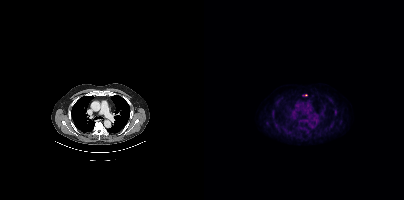
Only PSMA-avid lesion pieces thinner than 2 PET voxels on this slice (not listed).